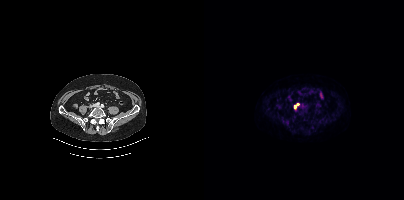
{"modality":"PSMA PET/CT","view":"axial","tracer":"18F","image_size":[404,200],"boxes_on":"pet_panel","coord_format":"x0,y0,x1,y1","partial":true,"lesion_bboxes":[],"small_foci_centers":[[294,106]]}